Left: CT. Right: PSMA PET, same axial level, [68Ga]Ga-PSMA-11 tracer. Slice position z = -563 mm.
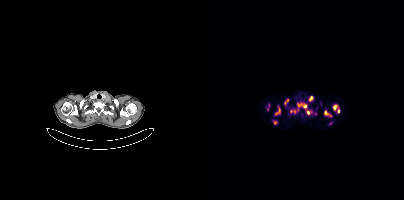
Coordinates are pixels of the whole 404×200 image, on the PET (right) panel. (showing 11 of 13 foci) PSMA-avid tumor lesion bounding boxes (x0, y0)-(x1, y1): (291, 109)-(298, 113) | (324, 110)-(331, 116) | (302, 104)-(306, 108) | (333, 105)-(336, 110) | (309, 96)-(313, 100) | (284, 99)-(288, 104) | (275, 108)-(280, 114) | (307, 110)-(309, 114). Small PSMA-avid foci (2 to 4 PET voxels across) near (center x, center y): (338, 111) | (275, 122) | (315, 113).